Left: CT. Right: PSMA PET, same axial level, [18F]PSMA-1007 tracer.
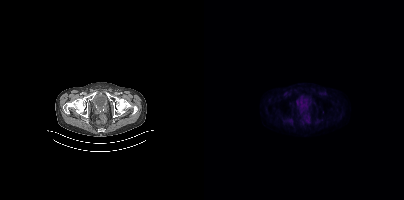
Negative for PSMA-avid disease on this slice.